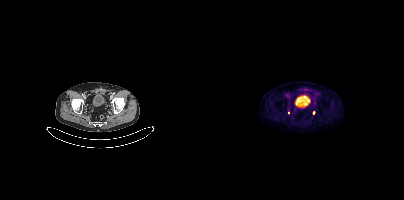
Coordinates are pixels of the whole 404×200 image, on the PET (right) panel. Small PSMA-avid focus (2 to 4 PET voxels across) near (center x, center y): (313, 112).
modality: PSMA PET/CT | tracer: 18F-PSMA | view: axial